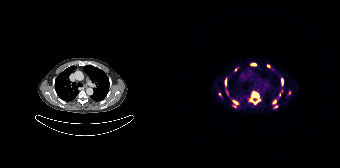
Left: CT. Right: PSMA PET, same axial level, [68Ga]Ga-PSMA-11 tracer. Acquired on Siemens Biograph 64-4R TruePoint. Coordinates are pixels of the whole 340×168 image, on the PET (right) panel. (showing 11 of 12 foci) PSMA-avid tumor lesion bounding boxes (x0,y0,x1,y1): [252,92,258,98]; [272,100,276,103]; [225,79,226,85]; [234,101,238,104]; [251,64,255,65]. Small PSMA-avid foci (2 to 4 PET voxels across) near (center x, center y): (268, 66); (276, 106); (258, 100); (255, 102); (235, 69); (251, 100).